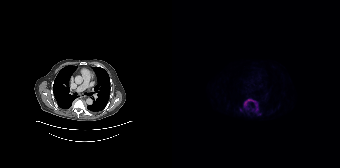
Technique: Two-panel axial: CT | PSMA PET, [18F]PSMA-1007 tracer. acquired on Siemens Biograph 64-4R TruePoint. PET matrix 168×168, 4.1 mm in-plane voxel size.
Findings: Coordinates are pixels of the whole 340×168 image, on the PET (right) panel. (showing 2 of 4 foci) PSMA-avid tumor lesion bounding box (x1, y1, x2, y2): x1=244 y1=99 x2=258 y2=111. Small PSMA-avid focus (2 to 4 PET voxels across) near (center x, center y): (240, 109).